Two-panel axial: CT | PSMA PET, 18F tracer. Slice position z = -1010 mm. PET matrix 200×200, 4.1 mm in-plane voxel size.
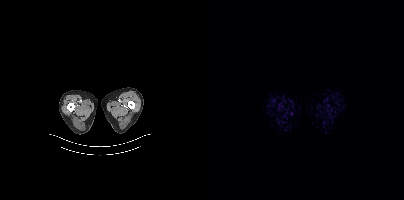
No tumor lesions annotated on this slice.